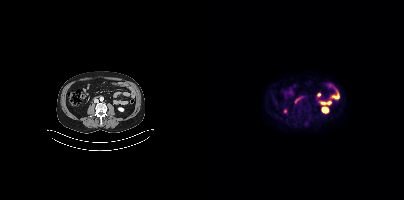
{"image_size":[404,200],"boxes_on":"pet_panel","coord_format":"x0,y0,x1,y1","psma_avid_lesions":false,"modality":"PSMA PET/CT","view":"axial","tracer":"68Ga-PSMA"}